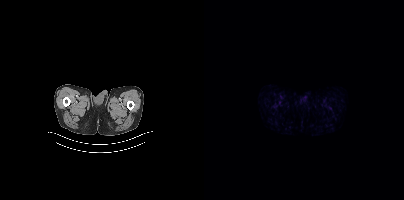
{"modality":"PSMA PET/CT","view":"axial","tracer":"18F","image_size":[404,200],"boxes_on":"pet_panel","coord_format":"x0,y0,x1,y1","psma_avid_lesions":false}